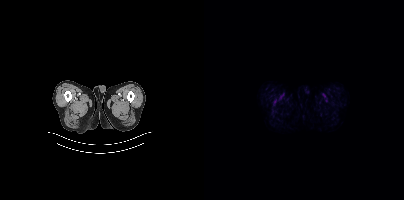
No PSMA-avid tumor lesions on this slice.